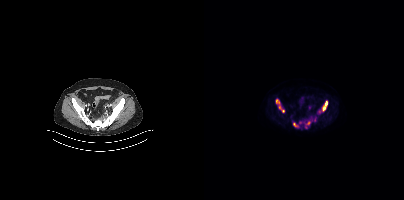
Two-panel axial: CT | PSMA PET, 18F tracer. Acquired on Siemens Biograph mCT Flow 20. PET matrix 200×200, 4.1 mm in-plane voxel size.
Coordinates are pixels of the whole 404×200 image, on the PET (right) panel. PSMA-avid tumor lesion bounding boxes (partial; 3 more foci not listed):
| # | x0 | y0 | x1 | y1 |
|---|---|---|---|---|
| 1 | 319 | 100 | 328 | 112 |
| 2 | 276 | 99 | 279 | 104 |
| 3 | 279 | 106 | 284 | 112 |
| 4 | 293 | 123 | 297 | 126 |
Small PSMA-avid focus (2 to 4 PET voxels across) near (center x, center y): (308, 122).